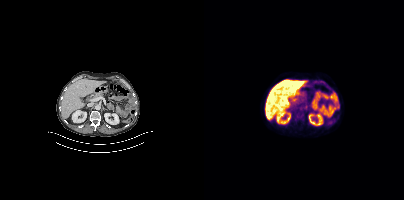
This slice has no annotated PSMA-avid lesion.